Two-panel axial: CT | PSMA PET, 18F-PSMA tracer. Acquired on Siemens Biograph mCT Flow 20.
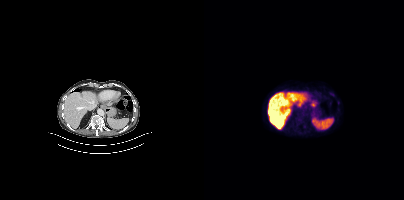
Negative for PSMA-avid disease on this slice.